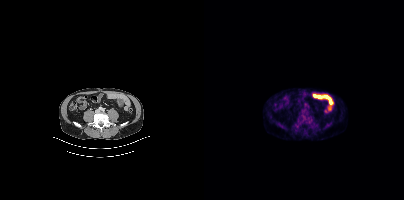
{"image_size":[404,200],"boxes_on":"pet_panel","coord_format":"x0,y0,x1,y1","lesion_bboxes":[[302,115,312,125]],"modality":"PSMA PET/CT","view":"axial","tracer":"18F-PSMA"}